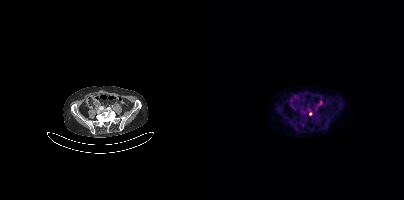
Coordinates are pixels of the whole 404×200 image, on the PET (right) panel. (showing 1 of 3 foci) Small PSMA-avid focus (2 to 4 PET voxels across) near (center x, center y): (310, 113).